Left: CT. Right: PSMA PET, same axial level, 18F tracer. PET matrix 200×200, 4.1 mm in-plane voxel size.
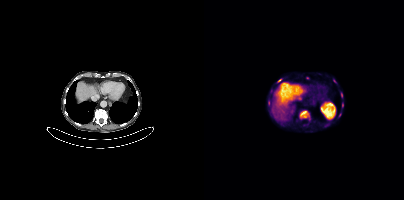
Coordinates are pixels of the whole 404×200 image, on the PET (right) panel. (showing 4 of 5 foci) PSMA-avid tumor lesion bounding box (x1, y1, x2, y2): x1=300 y1=111 x2=309 y2=118. Small PSMA-avid foci (2 to 4 PET voxels across) near (center x, center y): (279, 80); (341, 94); (342, 105).